- Left: CT. Right: PSMA PET, same axial level, 18F-PSMA tracer
- slice position z = -816 mm
- PET matrix 200×200, 4.1 mm in-plane voxel size
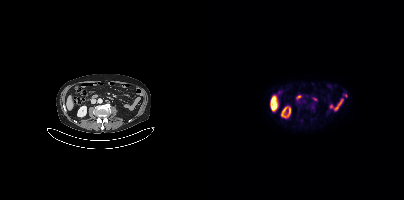
Findings: Negative for PSMA-avid disease on this slice.